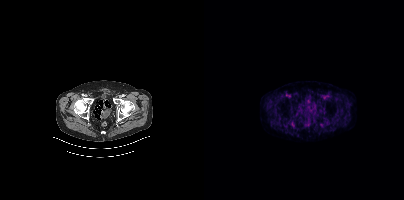
Paired axial CT (left) and PSMA PET (right), [18F]PSMA-1007 tracer. Acquired on Siemens Biograph mCT Flow 20. PET matrix 200×200, 4.1 mm in-plane voxel size. Negative for PSMA-avid disease on this slice.